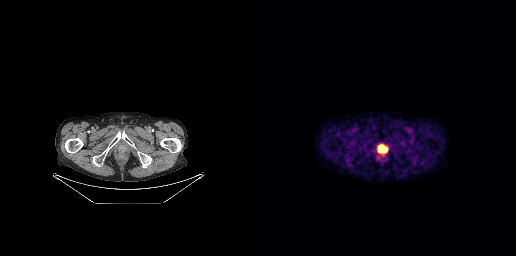
Coordinates are pixels of the whole 516×256 image, on the PET (right) panel. PSMA-avid tumor lesion bounding box (x0, y0)-(x1, y1): (378, 145)-(387, 152).